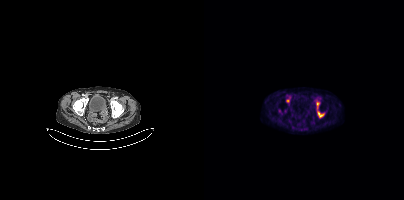
Left: CT. Right: PSMA PET, same axial level, 18F-PSMA tracer. Acquired on Siemens Biograph mCT Flow 20. Coordinates are pixels of the whole 404×200 image, on the PET (right) panel. PSMA-avid tumor lesion bounding boxes (x0, y0)-(x1, y1): (317, 111)-(323, 117) | (317, 102)-(319, 108).